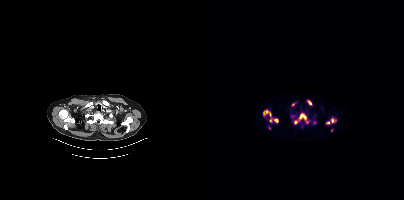
Paired axial CT (left) and PSMA PET (right), 18F-PSMA tracer. Acquired on Siemens Biograph mCT Flow 20. Slice position z = 238 mm. Coordinates are pixels of the whole 404×200 image, on the PET (right) panel. (showing 9 of 11 foci) PSMA-avid tumor lesion bounding boxes (x1, y1, x2, y2): x1=299 y1=113 x2=306 y2=119; x1=263 y1=110 x2=270 y2=115; x1=331 y1=118 x2=336 y2=122; x1=274 y1=119 x2=278 y2=122. Small PSMA-avid foci (2 to 4 PET voxels across) near (center x, center y): (295, 122); (327, 122); (310, 102); (270, 120); (269, 128).